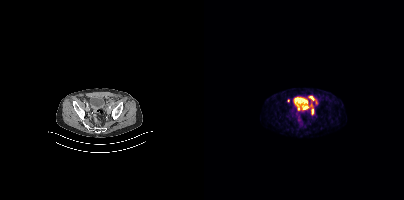
Coordinates are pixels of the whole 404×200 image, on the PET (right) panel. (showing 5 of 6 foci) PSMA-avid tumor lesion bounding boxes (x0, y0)-(x1, y1): (304, 105)-(308, 109); (311, 108)-(313, 114); (310, 96)-(314, 100). Small PSMA-avid foci (2 to 4 PET voxels across) near (center x, center y): (298, 108); (288, 100).